Paired axial CT (left) and PSMA PET (right), [18F]PSMA-1007 tracer. Slice position z = -1573 mm.
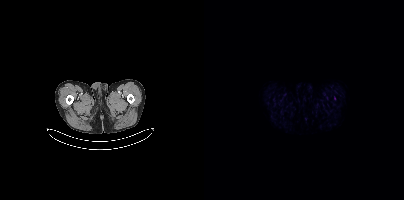
Negative for PSMA-avid disease on this slice.